Technique: Left: CT. Right: PSMA PET, same axial level, 18F tracer. PET matrix 200×200, 4.1 mm in-plane voxel size.
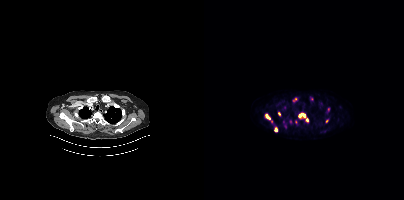
Findings: Coordinates are pixels of the whole 404×200 image, on the PET (right) panel. (showing 7 of 12 foci) PSMA-avid tumor lesion bounding boxes (x1, y1, x2, y2): x1=298 y1=113 x2=308 y2=122; x1=265 y1=114 x2=270 y2=119; x1=274 y1=127 x2=277 y2=131. Small PSMA-avid foci (2 to 4 PET voxels across) near (center x, center y): (328, 108); (279, 113); (295, 98); (326, 121).